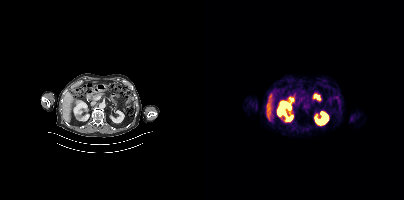
- Two-panel axial: CT | PSMA PET, 18F tracer
- PET matrix 200×200, 4.1 mm in-plane voxel size
Findings: No tumor lesions annotated on this slice.